- Left: CT. Right: PSMA PET, same axial level, 18F tracer
- slice 250 of 389
- PET matrix 200×200, 4.1 mm in-plane voxel size
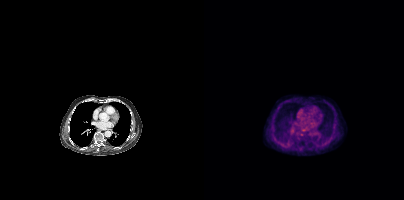
Findings: This slice has no annotated PSMA-avid lesion.